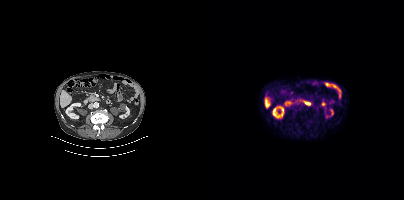
No PSMA-avid tumor lesions on this slice.